- Two-panel axial: CT | PSMA PET, 68Ga-PSMA tracer
- slice 16 of 299
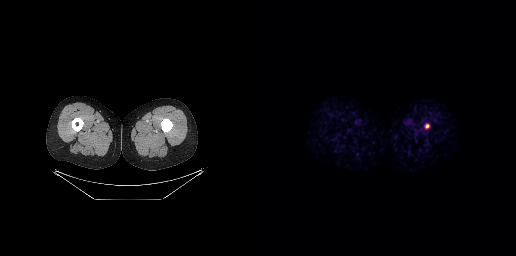
Findings: Coordinates are pixels of the whole 516×256 image, on the PET (right) panel. Small PSMA-avid focus (2 to 4 PET voxels across) near (center x, center y): (427, 125).